Two-panel axial: CT | PSMA PET, [18F]PSMA-1007 tracer. PET matrix 200×200, 4.1 mm in-plane voxel size. An anonymization step blacked out a rectangle over the head in this scan.
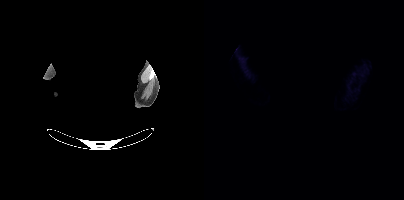
Negative for PSMA-avid disease on this slice.